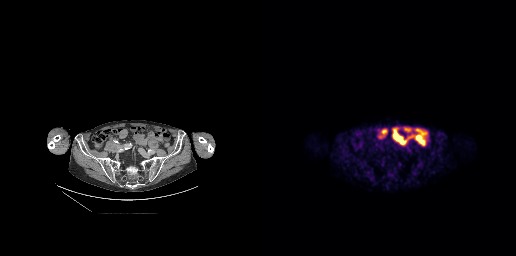
Left: CT. Right: PSMA PET, same axial level, 18F tracer. Slice 85 of 263. No tumor lesions annotated on this slice.